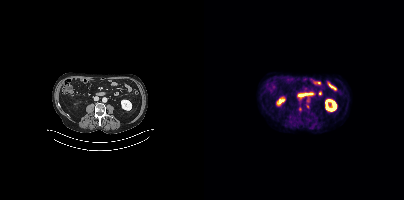
Paired axial CT (left) and PSMA PET (right), 18F-PSMA tracer. Acquired on Siemens Biograph mCT Flow 20. Coordinates are pixels of the whole 404×200 image, on the PET (right) panel. Small PSMA-avid foci (2 to 4 PET voxels across) near (center x, center y): (307, 106) | (299, 108).